An anonymization step blacked out a rectangle over the head in this scan. Two-panel axial: CT | PSMA PET, 18F-PSMA tracer. Slice 402 of 417. PET matrix 200×200, 4.1 mm in-plane voxel size.
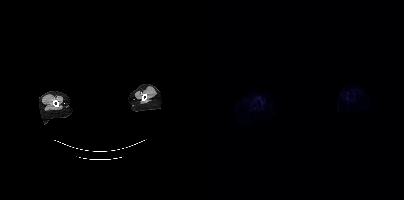
No PSMA-avid tumor lesions on this slice.